Left: CT. Right: PSMA PET, same axial level, [18F]PSMA-1007 tracer. Slice position z = -1012 mm.
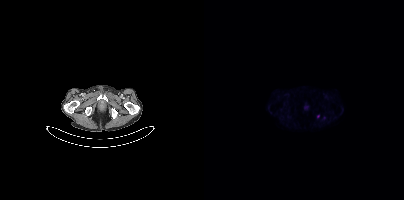
Coordinates are pixels of the whole 404×200 image, on the PET (right) panel. Small PSMA-avid focus (2 to 4 PET voxels across) near (center x, center y): (318, 116).